- Paired axial CT (left) and PSMA PET (right), [18F]PSMA-1007 tracer
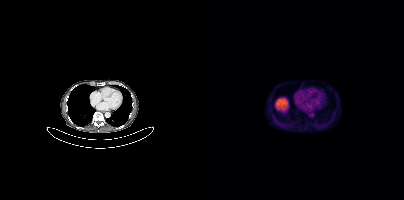
Findings: This slice has no annotated PSMA-avid lesion.